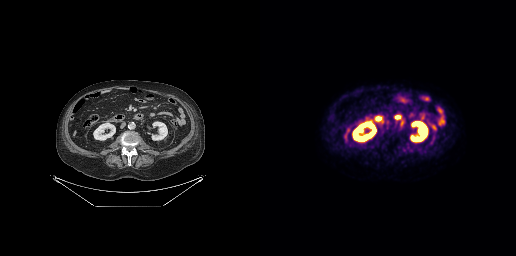
Coordinates are pixels of the whole 516×256 image, on the PET (right) panel. PSMA-avid tumor lesion bounding box (x0, y0)-(x1, y1): (380, 126)-(383, 132). Small PSMA-avid focus (2 to 4 PET voxels across) near (center x, center y): (386, 127).